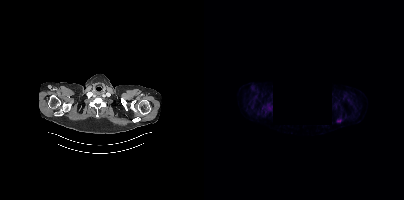
{"modality":"PSMA PET/CT","view":"axial","tracer":"[18F]PSMA-1007","image_size":[404,200],"boxes_on":"pet_panel","coord_format":"x0,y0,x1,y1","de-identification":"privacy mask (black rectangle)","lesion_bboxes":[[337,118,342,122]],"small_foci_centers":[[271,108]]}